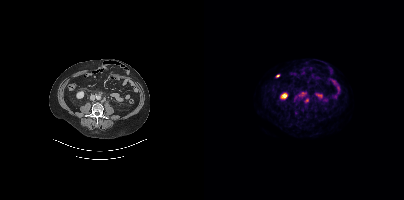
Technique: Two-panel axial: CT | PSMA PET, 18F tracer. slice position z = -1285 mm.
Findings: Coordinates are pixels of the whole 404×200 image, on the PET (right) panel. PSMA-avid tumor lesion bounding box (x1, y1, x2, y2): x1=301 y1=92 x2=305 y2=95. Small PSMA-avid foci (2 to 4 PET voxels across) near (center x, center y): (306, 100) / (294, 100).